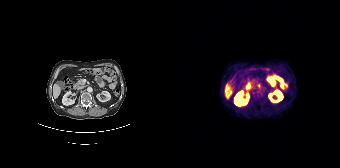
Coordinates are pixels of the whole 340×168 image, on the PET (right) panel. Small PSMA-avid focus (2 to 4 PET voxels across) near (center x, center y): (259, 85).